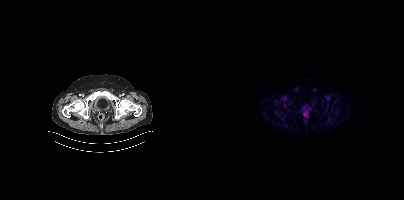
{"modality":"PSMA PET/CT","view":"axial","tracer":"18F-PSMA","image_size":[404,200],"boxes_on":"pet_panel","coord_format":"x0,y0,x1,y1","psma_avid_lesions":false}